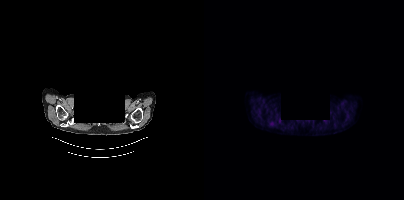
Coordinates are pixels of the whole 404×200 image, on the PET (right) panel. Small PSMA-avid focus (2 to 4 PET voxels across) near (center x, center y): (279, 120).
modality: PSMA PET/CT | tracer: 18F-PSMA | view: axial | PET matrix: 200×200 | redaction: privacy mask over head